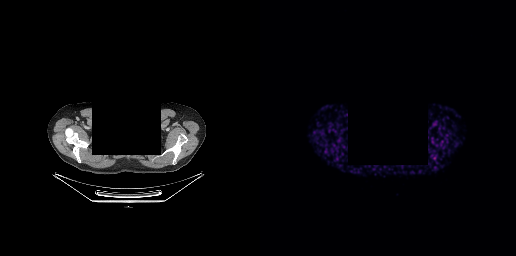
Technique: Paired axial CT (left) and PSMA PET (right), [68Ga]Ga-PSMA-11 tracer. acquired on GE Discovery 690. slice position z = -318 mm. PET matrix 256×256, 2.7 mm in-plane voxel size.
Note: Head region blanked for anonymization (face removed).
Findings: No tumor lesions annotated on this slice.